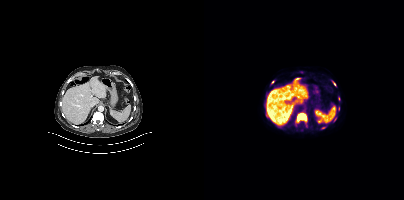
{"modality":"PSMA PET/CT","view":"axial","tracer":"[18F]PSMA-1007","image_size":[404,200],"boxes_on":"pet_panel","coord_format":"x0,y0,x1,y1","partial":true,"lesion_bboxes":[[297,113,306,121],[321,127,325,129]],"small_foci_centers":[[334,119],[338,108],[273,82],[338,98],[334,84]]}